Paired axial CT (left) and PSMA PET (right), 18F tracer. Slice 209 of 435.
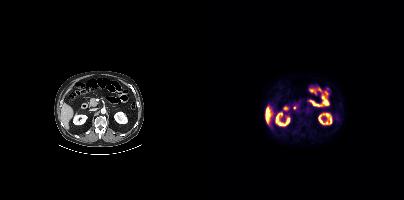
Negative for PSMA-avid disease on this slice.